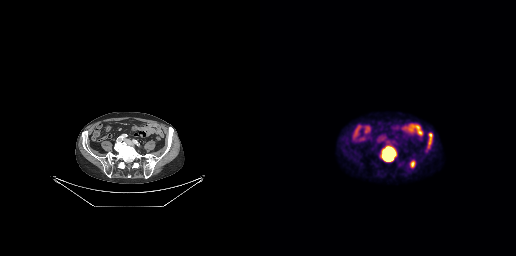
Coordinates are pixels of the whole 516×256 image, on the PET (right) panel. PSMA-avid tumor lesion bounding boxes:
| # | x0 | y0 | x1 | y1 |
|---|---|---|---|---|
| 1 | 382 | 147 | 396 | 161 |
| 2 | 428 | 133 | 432 | 147 |
| 3 | 410 | 160 | 415 | 167 |
Two-panel axial: CT | PSMA PET, [18F]PSMA-1007 tracer. Slice 92 of 263.